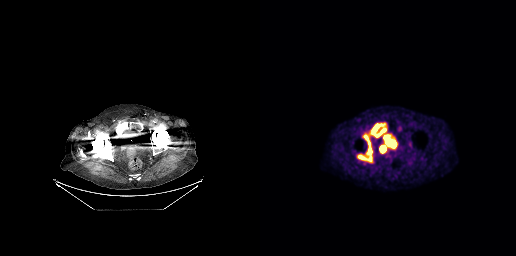
modality: PSMA PET/CT | tracer: [18F]PSMA-1007 | view: axial
Coordinates are pixels of the whole 516×256 image, on the PET (right) panel. PSMA-avid tumor lesion bounding boxes (x1, y1, x2, y2): x1=358 y1=138 x2=372 y2=161 | x1=372 y1=124 x2=385 y2=137.